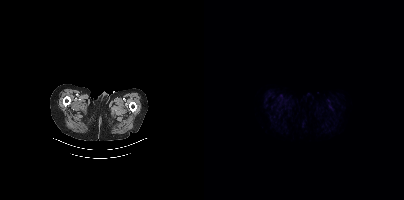
No tumor lesions annotated on this slice.
modality: PSMA PET/CT | tracer: 18F | view: axial | PET matrix: 200×200